Technique: Two-panel axial: CT | PSMA PET, 18F tracer. slice 220 of 417.
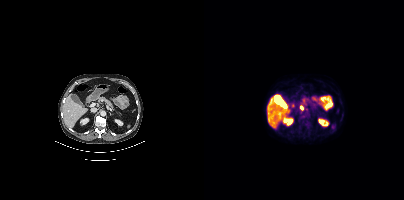
Findings: Coordinates are pixels of the whole 404×200 image, on the PET (right) panel. Small PSMA-avid focus (2 to 4 PET voxels across) near (center x, center y): (301, 107).